Left: CT. Right: PSMA PET, same axial level, [18F]PSMA-1007 tracer. Acquired on Siemens Biograph mCT Flow 20. PET matrix 200×200, 4.1 mm in-plane voxel size.
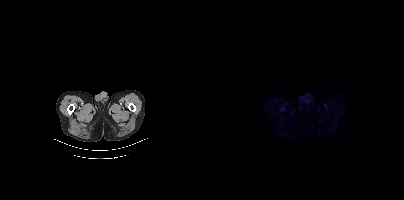
This slice has no annotated PSMA-avid lesion.